Technique: Two-panel axial: CT | PSMA PET, [18F]PSMA-1007 tracer. slice position z = -857 mm.
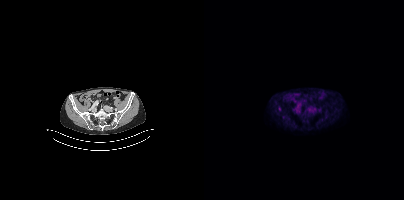
Findings: Coordinates are pixels of the whole 404×200 image, on the PET (right) panel. Small PSMA-avid focus (2 to 4 PET voxels across) near (center x, center y): (279, 108).